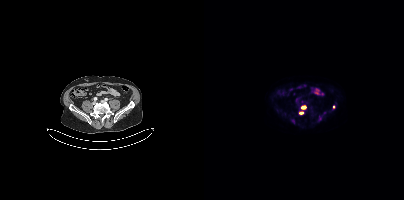
Technique: Paired axial CT (left) and PSMA PET (right), [18F]PSMA-1007 tracer. PET matrix 200×200, 4.1 mm in-plane voxel size.
Findings: Coordinates are pixels of the whole 404×200 image, on the PET (right) panel. PSMA-avid tumor lesion bounding boxes (x1, y1, x2, y2): x1=301 y1=105 x2=306 y2=109 / x1=299 y1=111 x2=303 y2=114. Small PSMA-avid foci (2 to 4 PET voxels across) near (center x, center y): (292, 120) / (296, 101) / (334, 106) / (319, 118).